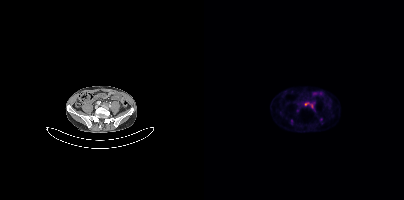
Coordinates are pixels of the whole 404×200 image, on the PET (right) panel. Small PSMA-avid foci (2 to 4 PET voxels across) near (center x, center y): (306, 104), (311, 105). Left: CT. Right: PSMA PET, same axial level, 68Ga-PSMA tracer. Acquired on Siemens Biograph mCT Flow 20. Slice 115 of 409. PET matrix 200×200, 4.1 mm in-plane voxel size.